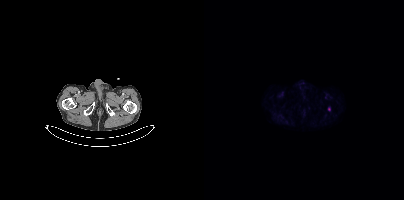
Paired axial CT (left) and PSMA PET (right), 18F tracer. Coordinates are pixels of the whole 404×200 image, on the PET (right) panel. Small PSMA-avid focus (2 to 4 PET voxels across) near (center x, center y): (329, 109).